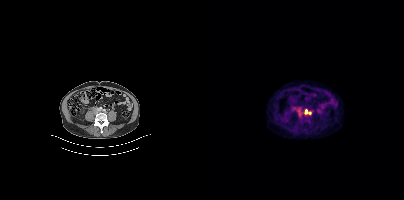
Coordinates are pixels of the whole 404×200 image, on the PET (right) panel. PSMA-avid tumor lesion bounding boxes (x0,y0,x1,y1): [296,108,301,113]; [305,109,311,114].